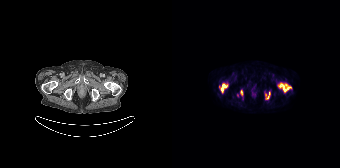
modality: PSMA PET/CT | tracer: 18F | view: axial | PET matrix: 168×168
Coordinates are pixels of the whole 340×168 image, on the PET (right) panel. (showing 5 of 6 foci) PSMA-avid tumor lesion bounding boxes (x0, y0)-(x1, y1): (278, 82)-(291, 92) | (221, 83)-(227, 92) | (265, 91)-(270, 99) | (241, 90)-(242, 94). Small PSMA-avid focus (2 to 4 PET voxels across) near (center x, center y): (237, 95).